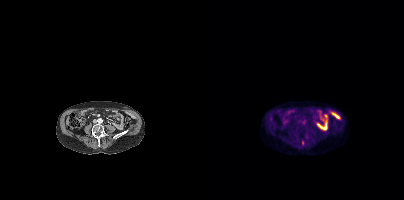
Coordinates are pixels of the whole 404×200 image, on the PET (right) panel. PSMA-avid tumor lesion bounding box (x0,y0,x1,y1): [302,140,304,145].